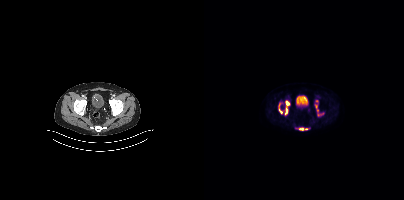
{"modality":"PSMA PET/CT","view":"axial","tracer":"18F-PSMA","image_size":[404,200],"boxes_on":"pet_panel","coord_format":"x0,y0,x1,y1","lesion_bboxes":[[285,100,289,114],[315,104,323,116],[299,127,308,130],[278,103,282,113]],"small_foci_centers":[[316,101]]}